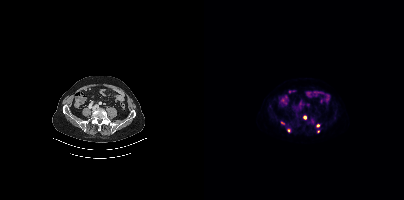
Findings: Coordinates are pixels of the whole 404×200 image, on the PET (right) panel. Small PSMA-avid foci (2 to 4 PET voxels across) near (center x, center y): (305, 117); (318, 125); (288, 130); (318, 131).
Technique: Left: CT. Right: PSMA PET, same axial level, 18F-PSMA tracer. slice 139 of 401. PET matrix 200×200, 4.1 mm in-plane voxel size.